Paired axial CT (left) and PSMA PET (right), 18F tracer.
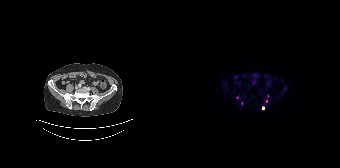
Coordinates are pixels of the whole 340×168 image, on the PET (right) panel. (showing 4 of 5 foci) Small PSMA-avid foci (2 to 4 PET voxels across) near (center x, center y): (263, 107) / (266, 101) / (241, 103) / (267, 95).